Two-panel axial: CT | PSMA PET, 18F tracer. Slice position z = -888 mm. PET matrix 200×200, 4.1 mm in-plane voxel size.
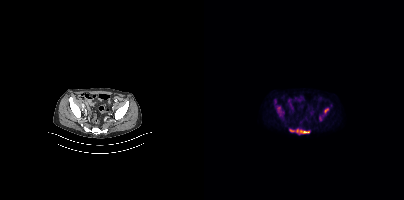
Coordinates are pixels of the whole 404×200 image, on the PET (right) panel. PSMA-avid tumor lesion bounding boxes:
| # | x0 | y0 | x1 | y1 |
|---|---|---|---|---|
| 1 | 296 | 129 | 309 | 133 |
| 2 | 277 | 107 | 281 | 113 |
| 3 | 290 | 129 | 294 | 131 |
Small PSMA-avid foci (2 to 4 PET voxels across) near (center x, center y): (326, 110); (320, 118).